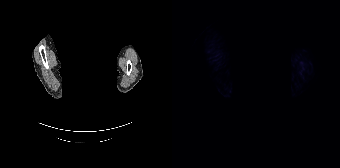
Technique: Paired axial CT (left) and PSMA PET (right), [18F]PSMA-1007 tracer. acquired on Siemens Biograph 64-4R TruePoint. slice 150 of 165.
Note: De-identified by setting a box covering the face to black before release.
Findings: This slice has no annotated PSMA-avid lesion.